- Two-panel axial: CT | PSMA PET, 18F-PSMA tracer
- acquired on Siemens Biograph mCT Flow 20
- slice 176 of 403
- PET matrix 200×200, 4.1 mm in-plane voxel size
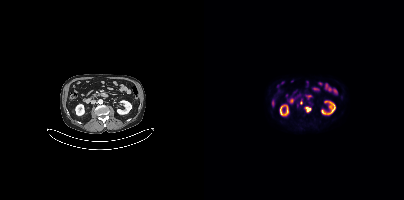
Findings: Coordinates are pixels of the whole 404×200 image, on the PET (right) panel. (showing 2 of 3 foci) PSMA-avid tumor lesion bounding box (x1, y1, x2, y2): x1=305 y1=107 x2=310 y2=111. Small PSMA-avid focus (2 to 4 PET voxels across) near (center x, center y): (301, 101).